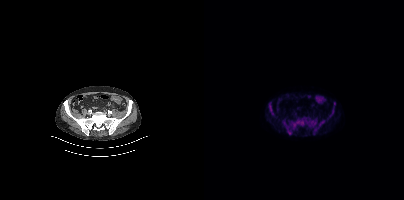
{"modality":"PSMA PET/CT","view":"axial","tracer":"18F","image_size":[404,200],"boxes_on":"pet_panel","coord_format":"x0,y0,x1,y1","partial":true,"lesion_bboxes":[[282,117,324,134],[269,105,273,115],[329,111,333,117]]}